- Paired axial CT (left) and PSMA PET (right), 18F-PSMA tracer
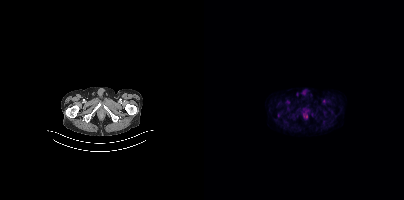
Findings: No tumor lesions annotated on this slice.